Technique: Paired axial CT (left) and PSMA PET (right), 18F-PSMA tracer. slice position z = -520 mm. PET matrix 200×200, 4.1 mm in-plane voxel size.
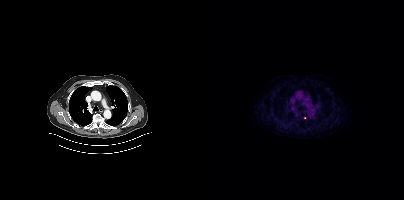
Findings: Coordinates are pixels of the whole 404×200 image, on the PET (right) panel. Small PSMA-avid focus (2 to 4 PET voxels across) near (center x, center y): (304, 117).